Face de-identified by blanking a block of the head.
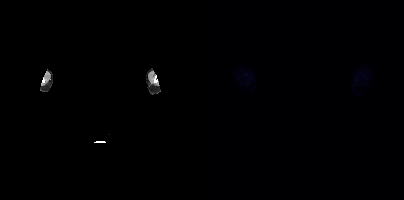
This slice has no annotated PSMA-avid lesion.